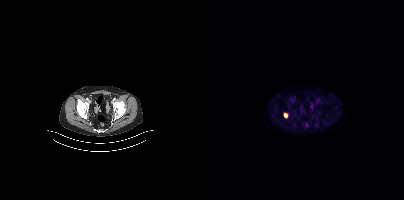
Coordinates are pixels of the whole 404×200 image, on the PET (right) panel. PSMA-avid tumor lesion bounding box (x0, y0)-(x1, y1): (284, 113)-(287, 117).